Paired axial CT (left) and PSMA PET (right), 18F-PSMA tracer. PET matrix 256×256, 2.7 mm in-plane voxel size.
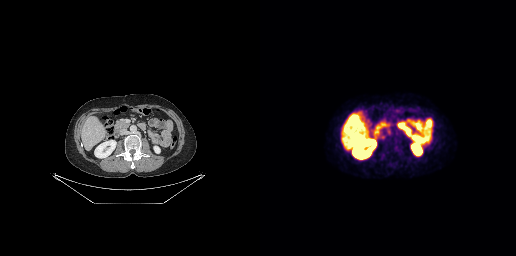
Coordinates are pixels of the whole 516×256 image, on the PET (right) panel. Small PSMA-avid focus (2 to 4 PET voxels across) near (center x, center y): (382, 137).